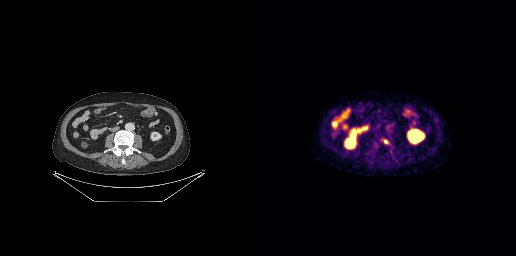
{"image_size":[516,256],"boxes_on":"pet_panel","coord_format":"x0,y0,x1,y1","lesion_bboxes":[[383,139,388,143]],"modality":"PSMA PET/CT","view":"axial","tracer":"[18F]PSMA-1007"}